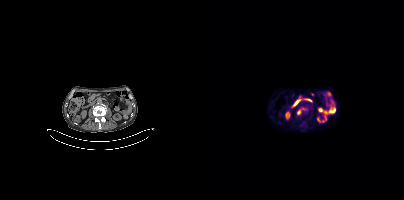
Two-panel axial: CT | PSMA PET, [18F]PSMA-1007 tracer. Coordinates are pixels of the whole 404×200 image, on the PET (right) panel. PSMA-avid tumor lesion bounding box (x0, y0)-(x1, y1): (297, 110)-(300, 114). Small PSMA-avid focus (2 to 4 PET voxels across) near (center x, center y): (303, 108).